modality: PSMA PET/CT | tracer: 18F-PSMA | view: axial | PET matrix: 256×256
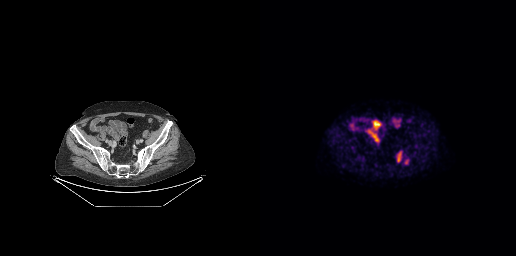
Coordinates are pixels of the whole 516×256 image, on the PET (right) panel. PSMA-avid tumor lesion bounding boxes (x0,y0,x1,y1): [397,151,401,162], [405,160,408,164].